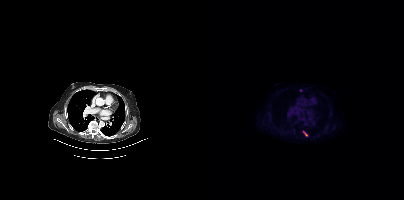
- Left: CT. Right: PSMA PET, same axial level, 18F tracer
- acquired on Siemens Biograph mCT Flow 20
- slice position z = -542 mm
Findings: Coordinates are pixels of the whole 404×200 image, on the PET (right) panel. Small PSMA-avid foci (2 to 4 PET voxels across) near (center x, center y): (305, 133) / (300, 90).